- Two-panel axial: CT | PSMA PET, 68Ga-PSMA tracer
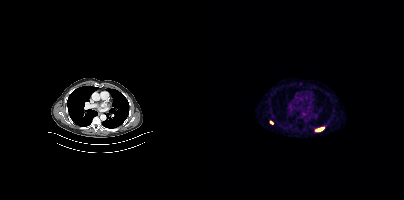
Findings: Coordinates are pixels of the whole 404×200 image, on the PET (right) panel. PSMA-avid tumor lesion bounding box (x0, y0)-(x1, y1): (316, 128)-(323, 131). Small PSMA-avid focus (2 to 4 PET voxels across) near (center x, center y): (271, 122).